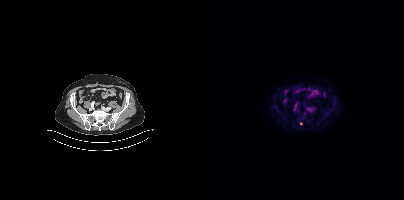
Findings: Coordinates are pixels of the whole 404×200 image, on the PET (right) panel. PSMA-avid tumor lesion bounding box (x1, y1, x2, y2): x1=300 y1=116 x2=303 y2=120. Small PSMA-avid focus (2 to 4 PET voxels across) near (center x, center y): (300, 123).
- Paired axial CT (left) and PSMA PET (right), [18F]PSMA-1007 tracer
- acquired on Siemens Biograph mCT Flow 20